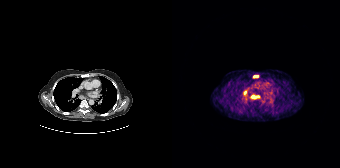
Coordinates are pixels of the whole 340×168 image, on the PET (right) panel. PSMA-avid tumor lesion bounding boxes (x0,y0,x1,y1): [250,94,259,99], [253,75,258,78], [243,90,246,95].